deidentification: privacy mask over head | modality: PSMA PET/CT | tracer: 18F | view: axial | PET matrix: 200×200
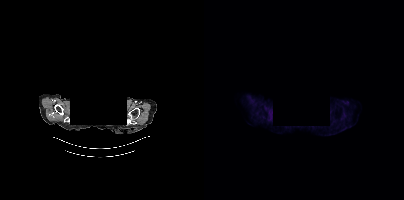
No tumor lesions annotated on this slice.